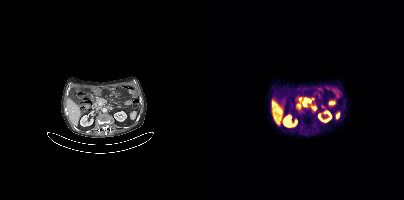
Findings: Coordinates are pixels of the whole 404×200 image, on the PET (right) panel. (showing 1 of 2 foci) PSMA-avid tumor lesion bounding box (x1, y1, x2, y2): x1=299 y1=97 x2=313 y2=106.
Technique: Paired axial CT (left) and PSMA PET (right), 18F tracer. PET matrix 200×200, 4.1 mm in-plane voxel size.